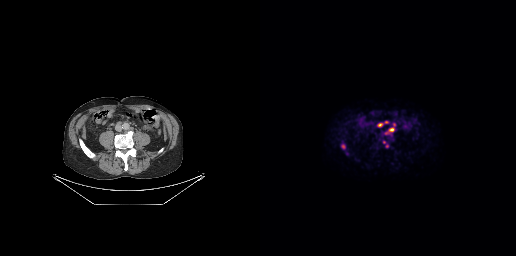
Coordinates are pixels of the whole 516×256 image, on the PET (right) panel. PSMA-avid tumor lesion bounding boxes (x0,y0,x1,y1): [384,123,395,135]; [377,121,388,127]. Small PSMA-avid foci (2 to 4 PET voxels across) near (center x, center y): (343, 146); (387, 145); (384, 142).